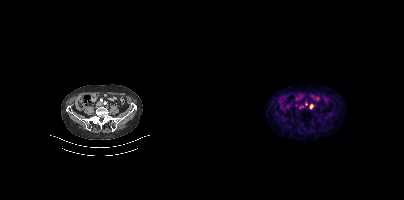
modality: PSMA PET/CT | tracer: [68Ga]Ga-PSMA-11 | view: axial | PET matrix: 200×200
Coordinates are pixels of the whole 404×200 image, on the PET (right) panel. Small PSMA-avid foci (2 to 4 PET voxels across) near (center x, center y): (311, 106) / (305, 103).